- Paired axial CT (left) and PSMA PET (right), [18F]PSMA-1007 tracer
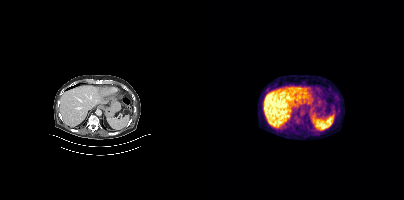
Findings: No tumor lesions annotated on this slice.